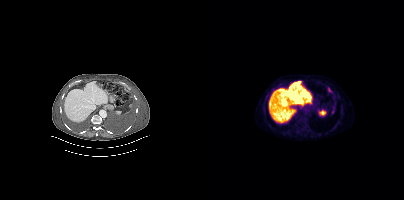
Coordinates are pixels of the whole 404×200 image, on the PET (right) panel. PSMA-avid tumor lesion bounding boxes (x0,y0,x1,y1): [327,87,331,92], [331,109,334,114].